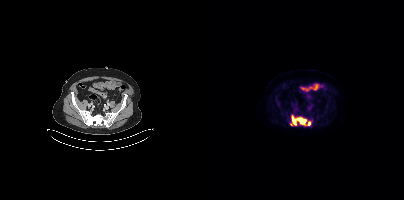
Coordinates are pixels of the whole 404×200 image, on the PET (right) panel. PSMA-avid tumor lesion bounding box (x0,y0,x1,y1): [290,115,311,125].